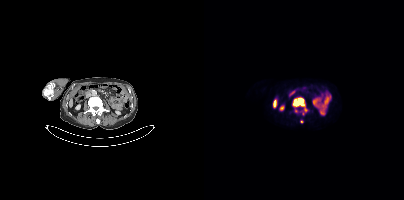
Two-panel axial: CT | PSMA PET, 18F-PSMA tracer. Slice 172 of 409.
Coordinates are pixels of the whole 404×200 image, on the PET (right) panel. PSMA-avid tumor lesion bounding boxes:
| # | x0 | y0 | x1 | y1 |
|---|---|---|---|---|
| 1 | 292 | 97 | 307 | 115 |
Small PSMA-avid focus (2 to 4 PET voxels across) near (center x, center y): (301, 121).